Left: CT. Right: PSMA PET, same axial level, 18F-PSMA tracer. Slice 52 of 417. PET matrix 200×200, 4.1 mm in-plane voxel size.
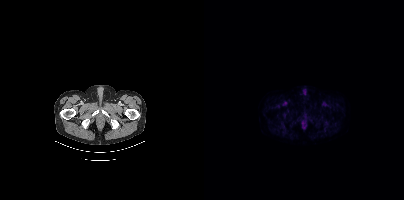
This slice has no annotated PSMA-avid lesion.